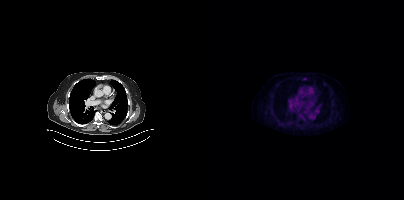
{"image_size":[404,200],"boxes_on":"pet_panel","coord_format":"x0,y0,x1,y1","lesion_bboxes":[],"small_foci_centers":[[304,78]],"modality":"PSMA PET/CT","view":"axial","tracer":"18F-PSMA"}